Two-panel axial: CT | PSMA PET, 18F-PSMA tracer. Acquired on GE Discovery 690.
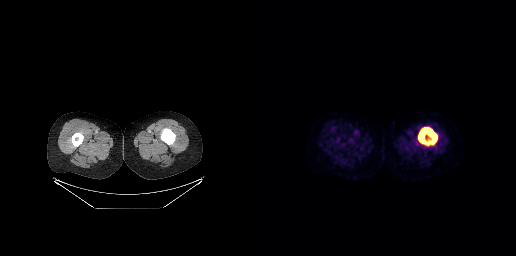
Coordinates are pixels of the whole 516×256 image, on the PET (right) panel. PSMA-avid tumor lesion bounding box (x0, y0)-(x1, y1): (418, 127)-(437, 144).